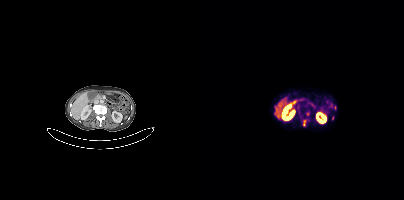
Coordinates are pixels of the whole 404×200 image, on the PET (right) panel. (showing 2 of 5 foci) PSMA-avid tumor lesion bounding box (x1, y1, x2, y2): x1=303 y1=120 x2=306 y2=126. Small PSMA-avid focus (2 to 4 PET voxels across) near (center x, center y): (308, 114).